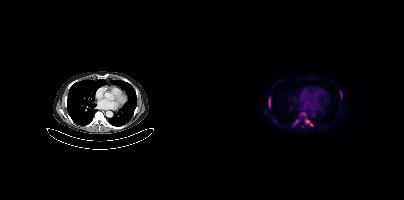
Findings: Coordinates are pixels of the whole 404×200 image, on the PET (right) panel. PSMA-avid tumor lesion bounding boxes (x1, y1, x2, y2): x1=305 y1=119 x2=312 y2=125; x1=268 y1=98 x2=270 y2=107; x1=292 y1=120 x2=297 y2=125; x1=340 y1=91 x2=342 y2=98. Small PSMA-avid focus (2 to 4 PET voxels across) near (center x, center y): (303, 113).
Technique: Two-panel axial: CT | PSMA PET, 18F tracer. acquired on Siemens Biograph mCT Flow 20. slice position z = -594 mm.